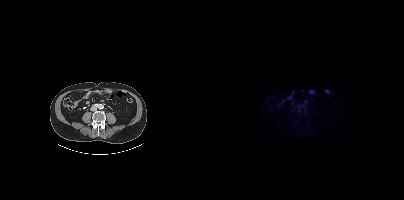
No tumor lesions annotated on this slice.